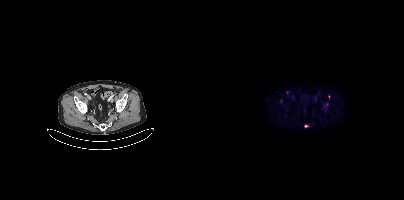
Findings: Coordinates are pixels of the whole 404×200 image, on the PET (right) panel. (showing 4 of 5 foci) PSMA-avid tumor lesion bounding box (x0,y0,x1,y1): [280,99,282,103]. Small PSMA-avid foci (2 to 4 PET voxels across) near (center x, center y): (287, 92) (328, 96) (306, 125).
- Two-panel axial: CT | PSMA PET, 18F-PSMA tracer
- slice position z = -1445 mm